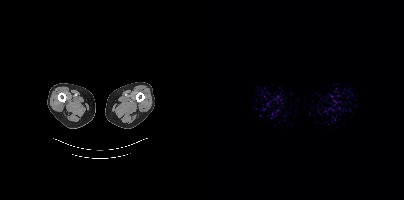
Left: CT. Right: PSMA PET, same axial level, [18F]PSMA-1007 tracer. No PSMA-avid tumor lesions on this slice.